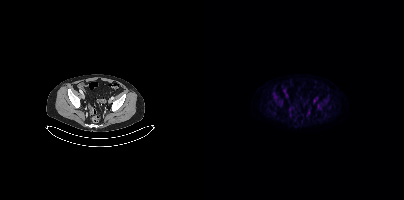
No PSMA-avid tumor lesions on this slice.
modality: PSMA PET/CT | tracer: 18F | view: axial | PET matrix: 200×200